modality: PSMA PET/CT | tracer: 18F-PSMA | view: axial | PET matrix: 200×200
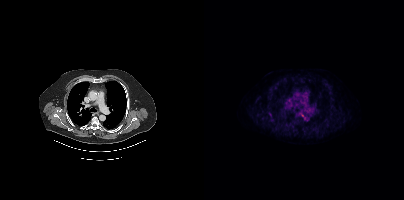
Coordinates are pixels of the whole 404×200 image, on the PET (right) panel. Small PSMA-avid focus (2 to 4 PET voxels across) near (center x, center y): (302, 114).